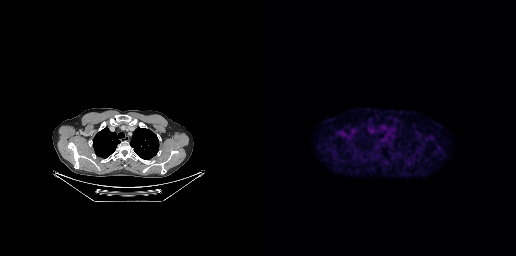
Paired axial CT (left) and PSMA PET (right), 18F-PSMA tracer. Negative for PSMA-avid disease on this slice.